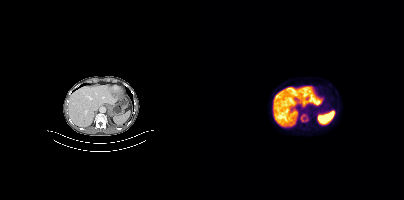
Two-panel axial: CT | PSMA PET, [18F]PSMA-1007 tracer. Acquired on Siemens Biograph mCT Flow 20. Slice 215 of 405. Coordinates are pixels of the whole 404×200 image, on the PET (right) panel. PSMA-avid tumor lesion bounding box (x0,y0,x1,y1): [300,114,308,121].